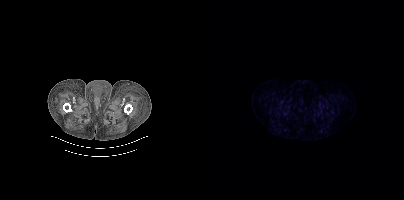
{"modality":"PSMA PET/CT","view":"axial","tracer":"18F-PSMA","image_size":[404,200],"boxes_on":"pet_panel","coord_format":"x0,y0,x1,y1","psma_avid_lesions":false}